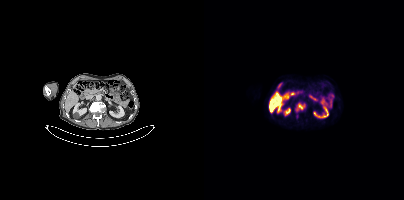
modality: PSMA PET/CT | tracer: [18F]PSMA-1007 | view: axial | PET matrix: 200×200
Coordinates are pixels of the whole 404×200 image, on the PET (right) panel. PSMA-avid tumor lesion bounding box (x1, y1, x2, y2): x1=297 y1=103 x2=304 y2=110.